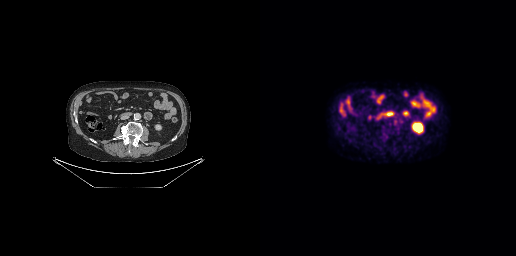
Findings: This slice has no annotated PSMA-avid lesion.
Technique: Left: CT. Right: PSMA PET, same axial level, [18F]PSMA-1007 tracer. slice 127 of 263. PET matrix 256×256, 2.7 mm in-plane voxel size.